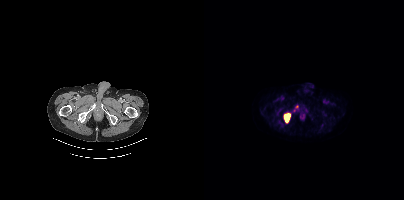
Coordinates are pixels of the whole 404×200 image, on the PET (right) panel. PSMA-avid tumor lesion bounding box (x0, y0)-(x1, y1): (284, 114)-(290, 122). Small PSMA-avid focus (2 to 4 PET voxels across) near (center x, center y): (296, 106).
modality: PSMA PET/CT | tracer: 18F | view: axial | PET matrix: 200×200